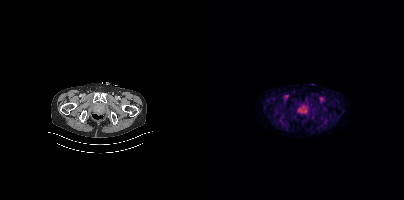
Technique: Left: CT. Right: PSMA PET, same axial level, [18F]PSMA-1007 tracer. slice position z = -810 mm. PET matrix 200×200, 4.1 mm in-plane voxel size.
Findings: Coordinates are pixels of the whole 404×200 image, on the PET (right) panel. PSMA-avid tumor lesion bounding box (x0, y0)-(x1, y1): (297, 104)-(309, 114).